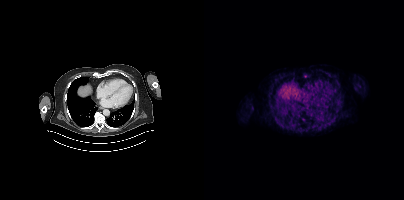
Two-panel axial: CT | PSMA PET, [68Ga]Ga-PSMA-11 tracer. Acquired on Siemens Biograph mCT Flow 20. Slice position z = -1086 mm. Only PSMA-avid lesion pieces thinner than 2 PET voxels on this slice (not listed).